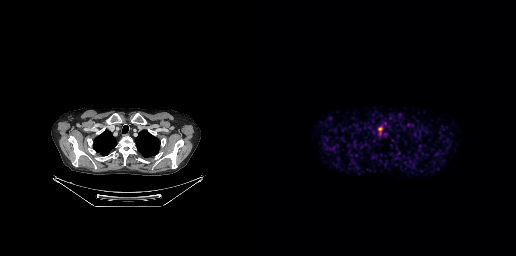
{"image_size":[516,256],"boxes_on":"pet_panel","coord_format":"x0,y0,x1,y1","lesion_bboxes":[[378,127,382,131]],"modality":"PSMA PET/CT","view":"axial","tracer":"68Ga-PSMA"}